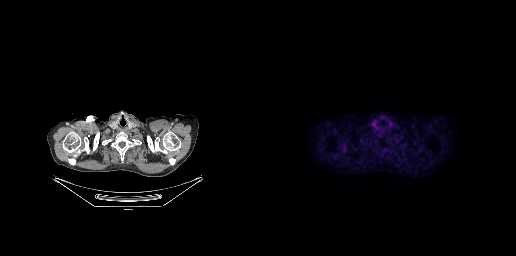
No PSMA-avid tumor lesions on this slice.